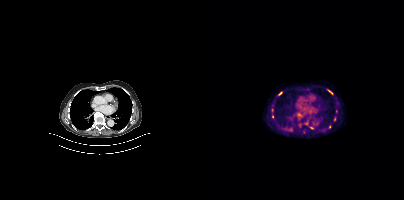
Coordinates are pixels of the whole 404×200 image, on the PET (right) panel. (showing 6 of 8 foci) PSMA-avid tumor lesion bounding box (x1, y1, x2, y2): x1=328 y1=90 x2=332 y2=94. Small PSMA-avid foci (2 to 4 PET voxels across) near (center x, center y): (280, 93) | (272, 116) | (299, 114) | (329, 126) | (311, 127). Left: CT. Right: PSMA PET, same axial level, 18F-PSMA tracer.